Left: CT. Right: PSMA PET, same axial level, [18F]PSMA-1007 tracer. Acquired on Siemens Biograph mCT Flow 20. PET matrix 200×200, 4.1 mm in-plane voxel size.
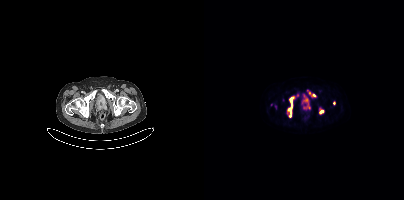
Coordinates are pixels of the whole 404×200 image, on the PET (right) panel. (showing 6 of 7 foci) PSMA-avid tumor lesion bounding boxes (x1, y1, x2, y2): x1=287 y1=94 x2=298 y2=116 / x1=303 y1=95 x2=310 y2=108 / x1=307 y1=90 x2=315 y2=96 / x1=319 y1=110 x2=323 y2=113. Small PSMA-avid foci (2 to 4 PET voxels across) near (center x, center y): (275, 106) / (333, 103).